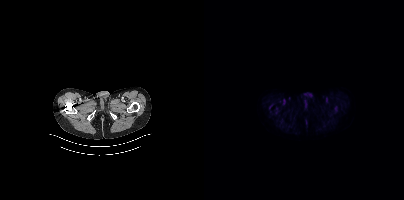
- Left: CT. Right: PSMA PET, same axial level, 18F-PSMA tracer
- slice 39 of 401
- PET matrix 200×200, 4.1 mm in-plane voxel size
Findings: No tumor lesions annotated on this slice.